Left: CT. Right: PSMA PET, same axial level, 18F tracer. PET matrix 200×200, 4.1 mm in-plane voxel size.
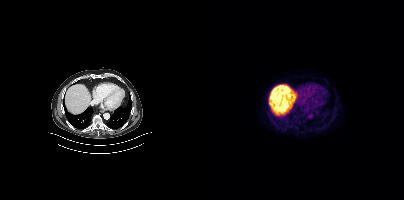
No tumor lesions annotated on this slice.